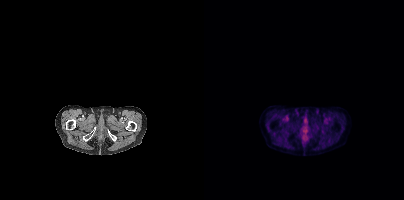
modality: PSMA PET/CT | tracer: 18F-PSMA | view: axial
This slice has no annotated PSMA-avid lesion.